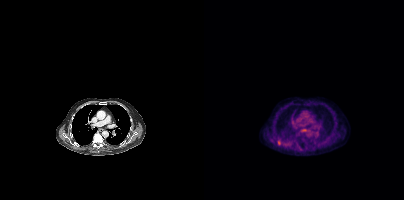
Two-panel axial: CT | PSMA PET, 18F-PSMA tracer. Coordinates are pixels of the whole 404×200 image, on the PET (right) panel. Small PSMA-avid focus (2 to 4 PET voxels across) near (center x, center y): (278, 141).